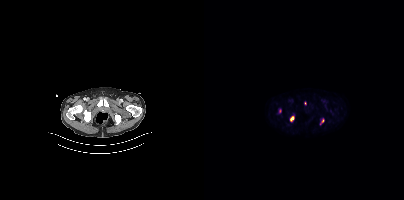
Coordinates are pixels of the whole 404×200 image, on the PET (right) panel. (showing 2 of 5 foci) PSMA-avid tumor lesion bounding box (x0,y0,x1,y1): [290,116,293,121]. Small PSMA-avid focus (2 to 4 PET voxels across) near (center x, center y): (320, 123). Left: CT. Right: PSMA PET, same axial level, 18F-PSMA tracer. Acquired on Siemens Biograph mCT Flow 20. Slice position z = -910 mm. PET matrix 200×200, 4.1 mm in-plane voxel size.